Paired axial CT (left) and PSMA PET (right), 18F tracer. Acquired on Siemens Biograph mCT Flow 20. Slice 76 of 466. PET matrix 200×200, 4.1 mm in-plane voxel size.
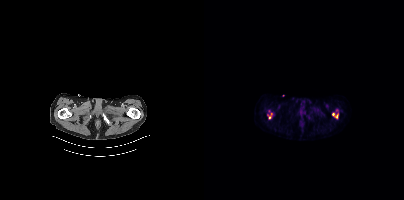
Coordinates are pixels of the whole 404×200 image, on the PET (right) panel. (showing 2 of 4 foci) PSMA-avid tumor lesion bounding boxes (x0, y0)-(x1, y1): (332, 112)-(338, 117); (267, 113)-(272, 119).